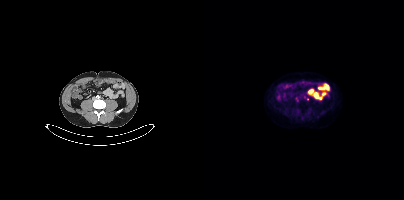
{"modality":"PSMA PET/CT","view":"axial","tracer":"18F","image_size":[404,200],"boxes_on":"pet_panel","coord_format":"x0,y0,x1,y1","partial":true,"lesion_bboxes":[]}